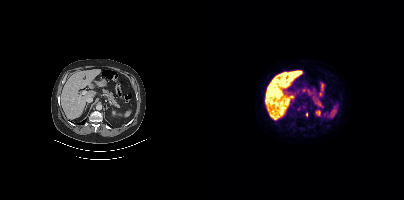
{"modality":"PSMA PET/CT","view":"axial","tracer":"18F","image_size":[404,200],"boxes_on":"pet_panel","coord_format":"x0,y0,x1,y1","lesion_bboxes":[[297,107,300,111],[306,112,307,116]]}